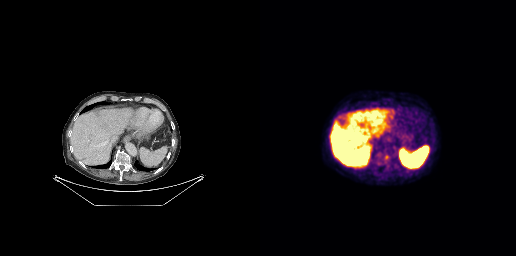
{"modality":"PSMA PET/CT","view":"axial","tracer":"18F-PSMA","image_size":[516,256],"boxes_on":"pet_panel","coord_format":"x0,y0,x1,y1","lesion_bboxes":[[377,153,381,157]],"small_foci_centers":[[386,157]]}